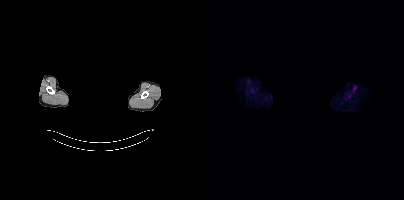
Face de-identified by blanking a block of the head.
Coordinates are pixels of the whole 404×200 image, on the PET (right) panel. Small PSMA-avid focus (2 to 4 PET voxels across) near (center x, center y): (349, 96).